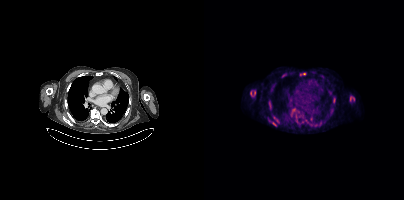
{"image_size":[404,200],"boxes_on":"pet_panel","coord_format":"x0,y0,x1,y1","partial":true,"lesion_bboxes":[[250,90,255,96],[350,96,354,101],[272,122,276,125],[268,100,270,104],[274,117,278,122]],"small_foci_centers":[[304,73],[270,107],[320,123]],"modality":"PSMA PET/CT","view":"axial","tracer":"18F"}